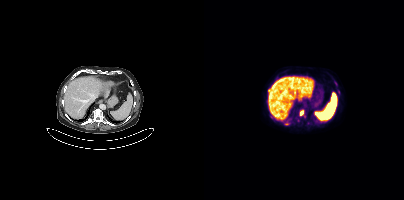
Coordinates are pixels of the whole 404×200 image, on the PET (right) panel. (showing 3 of 4 foci) PSMA-avid tumor lesion bounding box (x0, y0)-(x1, y1): (300, 110)-(303, 115). Small PSMA-avid foci (2 to 4 PET voxels across) near (center x, center y): (336, 83); (286, 123).